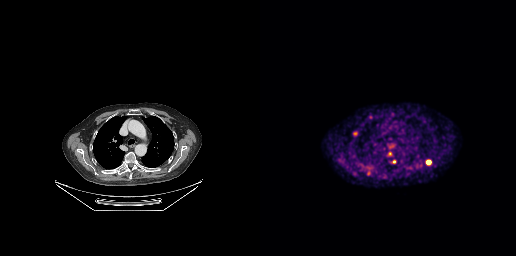
Paired axial CT (left) and PSMA PET (right), 68Ga-PSMA tracer. PET matrix 256×256, 2.7 mm in-plane voxel size.
Coordinates are pixels of the whole 516×256 image, on the PET (right) panel. PSMA-avid tumor lesion bounding boxes (partial; 1 more focus not listed):
| # | x0 | y0 | x1 | y1 |
|---|---|---|---|---|
| 1 | 353 | 131 | 357 | 136 |
| 2 | 427 | 160 | 430 | 164 |
Small PSMA-avid foci (2 to 4 PET voxels across) near (center x, center y): (354, 173); (370, 116); (368, 172); (394, 161); (390, 153).